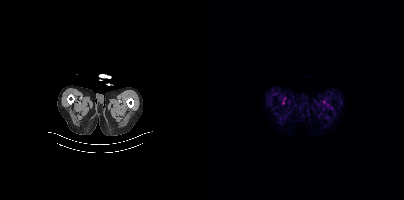
{"image_size":[404,200],"boxes_on":"pet_panel","coord_format":"x0,y0,x1,y1","psma_avid_lesions":false,"modality":"PSMA PET/CT","view":"axial","tracer":"[18F]PSMA-1007"}